Two-panel axial: CT | PSMA PET, [18F]PSMA-1007 tracer. PET matrix 200×200, 4.1 mm in-plane voxel size.
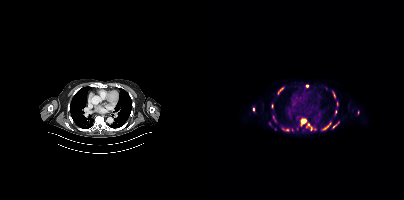
Coordinates are pixels of the whole 404×200 image, on the PET (right) panel. (showing 14 of 17 foci) PSMA-avid tumor lesion bounding boxes (x0, y0)-(x1, y1): (301, 119)-(306, 125) | (306, 123)-(312, 130) | (278, 87)-(284, 93) | (322, 127)-(326, 130) | (282, 128)-(289, 131) | (333, 122)-(339, 127) | (327, 122)-(331, 126) | (333, 92)-(335, 97) | (335, 110)-(336, 114) | (273, 115)-(274, 119). Small PSMA-avid foci (2 to 4 PET voxels across) near (center x, center y): (307, 86) | (253, 109) | (337, 103) | (358, 112).